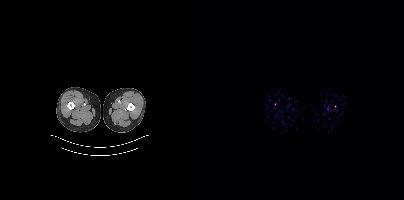
Left: CT. Right: PSMA PET, same axial level, 18F tracer. This slice has no annotated PSMA-avid lesion.